Paired axial CT (left) and PSMA PET (right), 18F-PSMA tracer. Slice position z = -1424 mm. PET matrix 200×200, 4.1 mm in-plane voxel size.
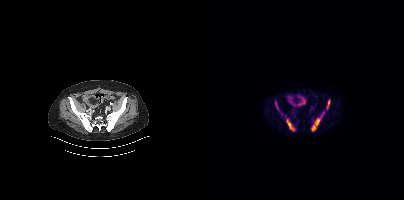
Coordinates are pixels of the whole 404×200 image, on the PET (right) panel. PSMA-avid tumor lesion bounding boxes:
| # | x0 | y0 | x1 | y1 |
|---|---|---|---|---|
| 1 | 311 | 112 | 324 | 131 |
| 2 | 286 | 119 | 295 | 131 |
| 3 | 327 | 100 | 330 | 109 |
| 4 | 275 | 102 | 278 | 109 |